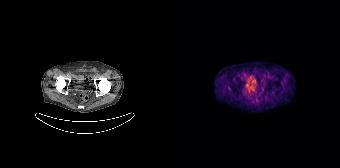
Coordinates are pixels of the whole 340×168 image, on the PET (right) panel. Small PSMA-avid focus (2 to 4 PET voxels across) near (center x, center y): (272, 92). Two-panel axial: CT | PSMA PET, 68Ga-PSMA tracer. Slice 41 of 165.